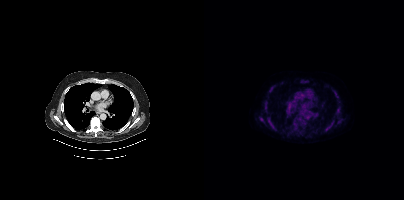
{"modality":"PSMA PET/CT","view":"axial","tracer":"[18F]PSMA-1007","image_size":[404,200],"boxes_on":"pet_panel","coord_format":"x0,y0,x1,y1","partial":true,"lesion_bboxes":[[295,119,302,125],[267,117,272,125],[270,85,275,89],[264,102,268,106],[323,127,328,131],[259,117,262,121]],"small_foci_centers":[[303,81],[337,112],[332,122],[274,128],[337,96],[269,91],[294,126],[293,129]]}